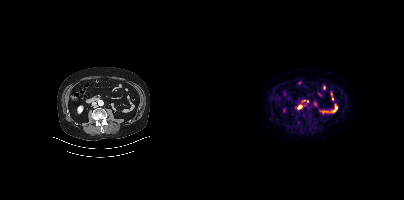
Findings: Coordinates are pixels of the whole 404×200 image, on the PET (right) panel. (showing 1 of 2 foci) Small PSMA-avid focus (2 to 4 PET voxels across) near (center x, center y): (299, 106).
Technique: Two-panel axial: CT | PSMA PET, 18F-PSMA tracer.